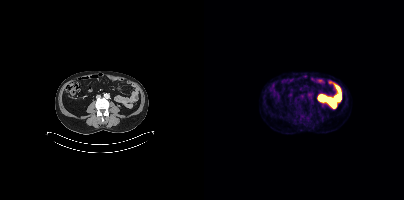
No tumor lesions annotated on this slice.